- Paired axial CT (left) and PSMA PET (right), [18F]PSMA-1007 tracer
- PET matrix 256×256, 2.7 mm in-plane voxel size
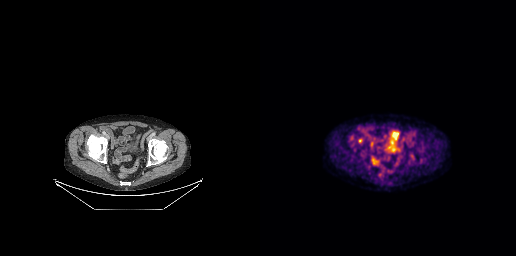
Findings: Coordinates are pixels of the whole 516×256 image, on the PET (right) panel. PSMA-avid tumor lesion bounding box (x0, y0)-(x1, y1): (358, 139)-(362, 142). Small PSMA-avid focus (2 to 4 PET voxels across) near (center x, center y): (351, 137).